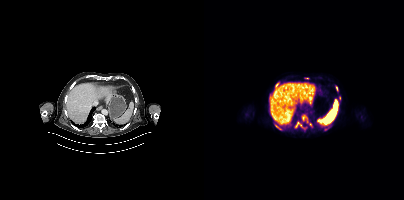
Coordinates are pixels of the whole 404×200 image, on the PET (right) panel. (showing 6 of 12 foci) PSMA-avid tumor lesion bounding box (x0, y0)-(x1, y1): (336, 86)-(338, 90). Small PSMA-avid foci (2 to 4 PET voxels across) near (center x, center y): (276, 85); (310, 124); (275, 125); (280, 128); (326, 129).